- Paired axial CT (left) and PSMA PET (right), [18F]PSMA-1007 tracer
- acquired on Siemens Biograph mCT Flow 20
- slice position z = -868 mm
- PET matrix 200×200, 4.1 mm in-plane voxel size
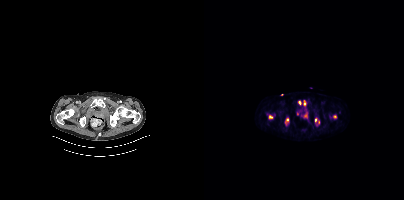
Findings: Coordinates are pixels of the whole 404×200 image, on the PET (right) panel. PSMA-avid tumor lesion bounding boxes (x1, y1, x2, y2): x1=285 y1=118 x2=288 y2=122 | x1=304 y1=100 x2=305 y2=105. Small PSMA-avid foci (2 to 4 PET voxels across) near (center x, center y): (270, 117) | (299, 102) | (315, 120) | (335, 116).